Two-panel axial: CT | PSMA PET, 18F tracer. Slice position z = -478 mm.
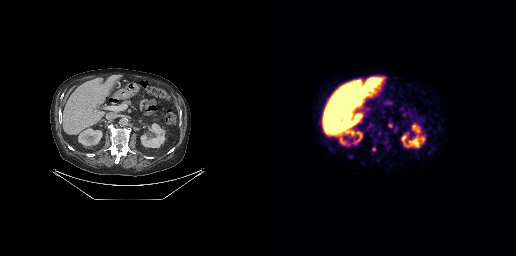
Coordinates are pixels of the whole 516×256 image, on the PET (right) panel. Small PSMA-avid foci (2 to 4 PET voxels across) near (center x, center y): (390, 125) | (373, 149) | (370, 125) | (351, 156).